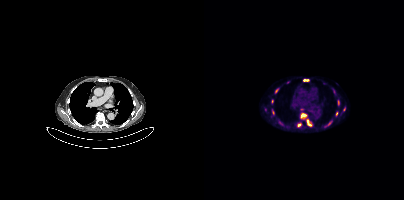
Coordinates are pixels of the whole 404×200 image, on the PET (right) panel. (showing 11 of 12 foci) PSMA-avid tumor lesion bounding boxes (x0, y0)-(x1, y1): (300, 113)-(306, 118) | (306, 119)-(311, 126) | (303, 79)-(309, 81) | (297, 123)-(301, 126) | (327, 122)-(331, 125) | (338, 100)-(339, 104). Small PSMA-avid foci (2 to 4 PET voxels across) near (center x, center y): (276, 90) | (273, 112) | (336, 113) | (272, 101) | (344, 109).